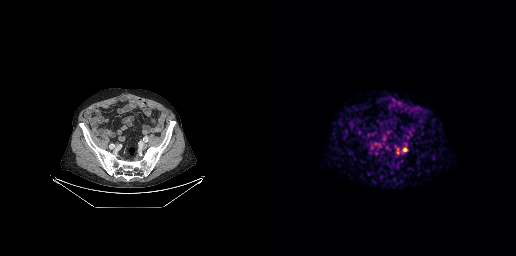
Coordinates are pixels of the whole 516×256 image, on the PET (right) panel. (showing 2 of 3 foci) PSMA-avid tumor lesion bounding box (x0,y0,x1,y1): [403,148,407,151]. Small PSMA-avid focus (2 to 4 PET voxels across) near (center x, center y): (397, 152).